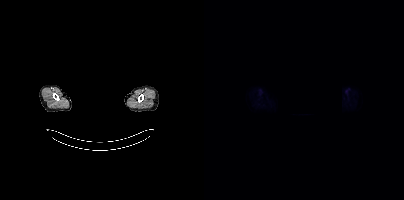
{"modality":"PSMA PET/CT","view":"axial","tracer":"18F","image_size":[404,200],"boxes_on":"pet_panel","coord_format":"x0,y0,x1,y1","deidentification":"privacy mask over head","psma_avid_lesions":false}